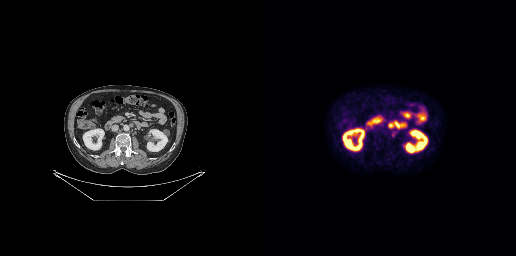
{"image_size":[516,256],"boxes_on":"pet_panel","coord_format":"x0,y0,x1,y1","lesion_bboxes":[[388,122,394,128]],"small_foci_centers":[[392,135]],"modality":"PSMA PET/CT","view":"axial","tracer":"[18F]PSMA-1007"}